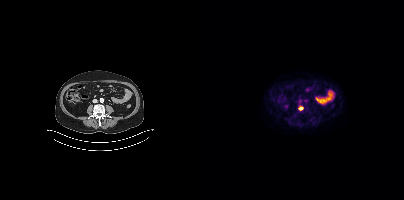
Technique: Two-panel axial: CT | PSMA PET, 18F-PSMA tracer. slice 149 of 393.
Findings: Coordinates are pixels of the whole 404×200 image, on the PET (right) panel. PSMA-avid tumor lesion bounding box (x0,y0,x1,y1): [298,106,303,110].